Two-panel axial: CT | PSMA PET, 18F tracer.
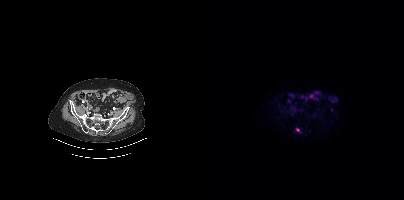
Coordinates are pixels of the whole 404×200 image, on the PET (right) panel. Small PSMA-avid focus (2 to 4 PET voxels across) near (center x, center y): (297, 129).